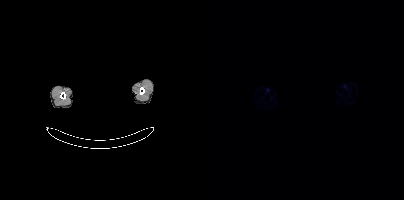
redaction: head region blacked out before release | modality: PSMA PET/CT | tracer: 68Ga-PSMA | view: axial | PET matrix: 200×200
This slice has no annotated PSMA-avid lesion.